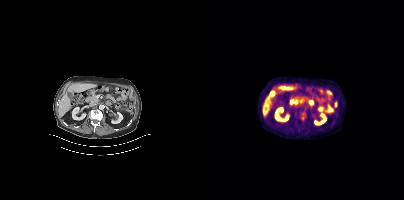
{"image_size":[404,200],"boxes_on":"pet_panel","coord_format":"x0,y0,x1,y1","partial":true,"lesion_bboxes":[],"modality":"PSMA PET/CT","view":"axial","tracer":"18F"}